Technique: Paired axial CT (left) and PSMA PET (right), [68Ga]Ga-PSMA-11 tracer. acquired on GE Discovery 690. PET matrix 256×256, 2.7 mm in-plane voxel size.
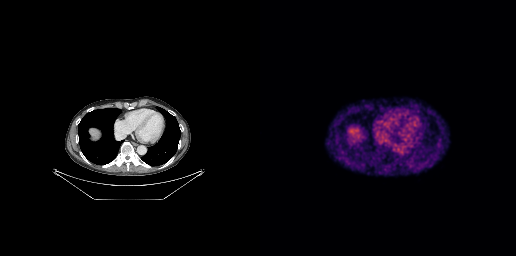
Findings: No PSMA-avid tumor lesions on this slice.